- Two-panel axial: CT | PSMA PET, 18F-PSMA tracer
- acquired on Siemens Biograph mCT Flow 20
- slice position z = -312 mm
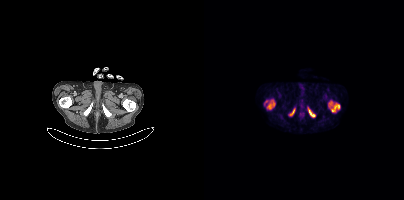
Findings: Coordinates are pixels of the whole 404×200 image, on the PET (right) panel. PSMA-avid tumor lesion bounding boxes (x0, y0)-(x1, y1): (328, 101)-(340, 112) | (267, 100)-(274, 109) | (308, 108)-(315, 117) | (290, 109)-(294, 115). Small PSMA-avid focus (2 to 4 PET voxels across) near (center x, center y): (266, 101).